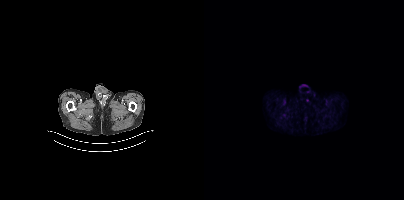
No tumor lesions annotated on this slice.